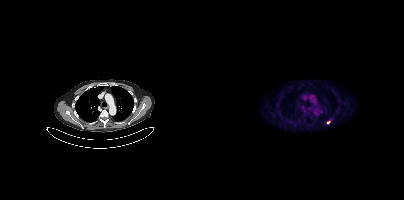
modality: PSMA PET/CT | tracer: 18F-PSMA | view: axial | PET matrix: 200×200
Coordinates are pixels of the whole 404×200 image, on the PET (right) panel. Small PSMA-avid focus (2 to 4 PET voxels across) near (center x, center y): (328, 122).